modality: PSMA PET/CT | tracer: 18F-PSMA | view: axial | PET matrix: 200×200
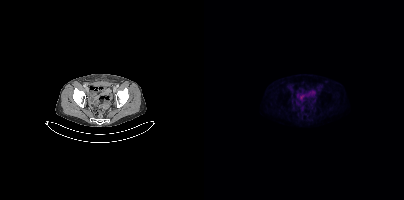
Negative for PSMA-avid disease on this slice.